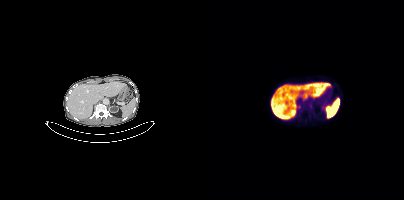
Left: CT. Right: PSMA PET, same axial level, [18F]PSMA-1007 tracer. Acquired on Siemens Biograph mCT Flow 20. Coordinates are pixels of the whole 404×200 image, on the PET (right) panel. Small PSMA-avid focus (2 to 4 PET voxels across) near (center x, center y): (298, 107).